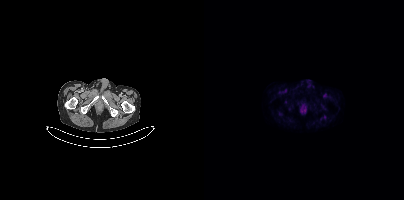
{"modality":"PSMA PET/CT","view":"axial","tracer":"[18F]PSMA-1007","image_size":[404,200],"boxes_on":"pet_panel","coord_format":"x0,y0,x1,y1","psma_avid_lesions":false}